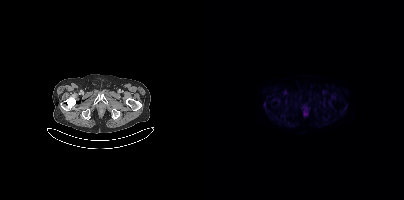
No PSMA-avid tumor lesions on this slice.
modality: PSMA PET/CT | tracer: 18F-PSMA | view: axial | PET matrix: 200×200